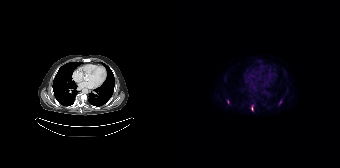
Coordinates are pixels of the whole 340×168 image, on the PET (right) panel. (showing 2 of 3 foci) PSMA-avid tumor lesion bounding boxes (x0,y0,x1,y1): [251,105,253,110] [279,100,282,104].
modality: PSMA PET/CT | tracer: 18F-PSMA | view: axial | PET matrix: 168×168